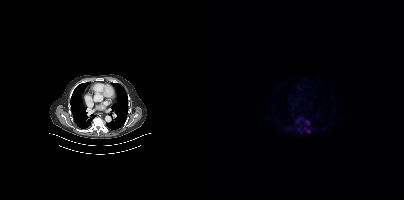
Paired axial CT (left) and PSMA PET (right), [18F]PSMA-1007 tracer. Slice position z = -576 mm. PET matrix 200×200, 4.1 mm in-plane voxel size.
Coordinates are pixels of the whole 404×200 image, on the PET (right) panel. PSMA-avid tumor lesion bounding boxes (partial; 1 more focus not listed):
| # | x0 | y0 | x1 | y1 |
|---|---|---|---|---|
| 1 | 304 | 126 | 310 | 133 |
| 2 | 304 | 120 | 309 | 125 |
| 3 | 296 | 120 | 301 | 123 |
| 4 | 297 | 127 | 301 | 129 |